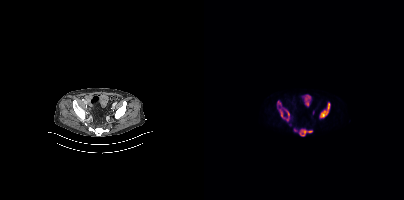
Coordinates are pixels of the whole 404×200 image, on the PET (right) panel. (showing 5 of 6 foci) PSMA-avid tumor lesion bounding boxes (x0, y0)-(x1, y1): (320, 103)-(330, 117) | (299, 129)-(312, 135) | (279, 109)-(284, 118) | (286, 110)-(289, 120). Small PSMA-avid focus (2 to 4 PET voxels across) near (center x, center y): (279, 102).